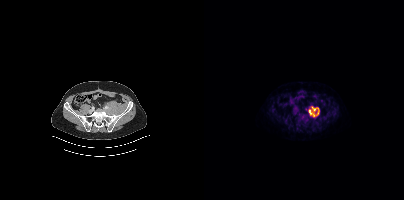
{"modality":"PSMA PET/CT","view":"axial","tracer":"18F-PSMA","image_size":[404,200],"boxes_on":"pet_panel","coord_format":"x0,y0,x1,y1","lesion_bboxes":[[308,106,319,117]]}